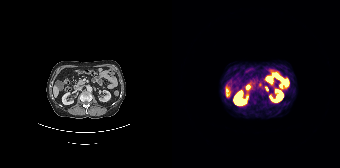
{"modality":"PSMA PET/CT","view":"axial","tracer":"68Ga","image_size":[340,168],"boxes_on":"pet_panel","coord_format":"x0,y0,x1,y1","lesion_bboxes":[],"small_foci_centers":[[266,88],[259,84]]}